- Left: CT. Right: PSMA PET, same axial level, 68Ga tracer
- slice 135 of 195
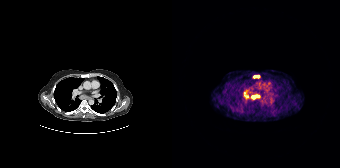
Findings: Coordinates are pixels of the whole 340×168 image, on the PET (right) panel. PSMA-avid tumor lesion bounding boxes (x1, y1, x2, y2): x1=251 y1=94 x2=260 y2=99 / x1=244 y1=91 x2=248 y2=98 / x1=253 y1=75 x2=259 y2=78.